Left: CT. Right: PSMA PET, same axial level, 18F-PSMA tracer. PET matrix 200×200, 4.1 mm in-plane voxel size.
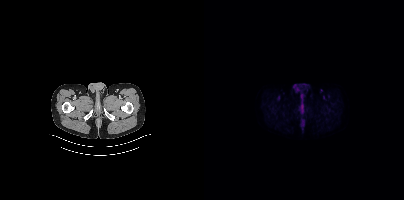
This slice has no annotated PSMA-avid lesion.